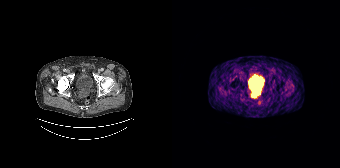
Coordinates are pixels of the whole 340×168 image, on the PET (right) panel. PSMA-avid tumor lesion bounding box (x1, y1, x2, y2): x1=252 y1=91 x2=259 y2=97. Two-panel axial: CT | PSMA PET, 68Ga-PSMA tracer. PET matrix 168×168, 4.1 mm in-plane voxel size.